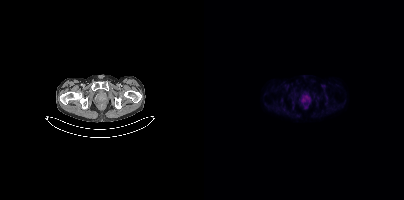
Left: CT. Right: PSMA PET, same axial level, 18F tracer. Acquired on Siemens Biograph mCT Flow 20. PET matrix 200×200, 4.1 mm in-plane voxel size. Coordinates are pixels of the whole 404×200 image, on the PET (right) panel. PSMA-avid tumor lesion bounding box (x0,y0,x1,y1): [306,96,310,99]. Small PSMA-avid focus (2 to 4 PET voxels across) near (center x, center y): (303, 99).